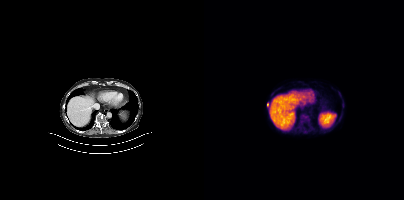
Technique: Paired axial CT (left) and PSMA PET (right), [18F]PSMA-1007 tracer. slice 221 of 401. PET matrix 200×200, 4.1 mm in-plane voxel size.
Findings: Coordinates are pixels of the whole 404×200 image, on the PET (right) panel. PSMA-avid tumor lesion bounding box (x1, y1, x2, y2): x1=300 y1=113 x2=309 y2=122. Small PSMA-avid focus (2 to 4 PET voxels across) near (center x, center y): (267, 104).